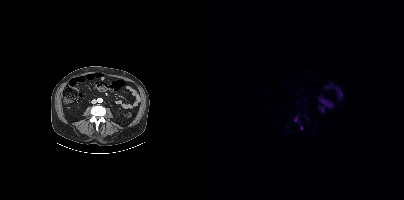
Paired axial CT (left) and PSMA PET (right), 18F-PSMA tracer. Acquired on Siemens Biograph mCT Flow 20. Slice 157 of 423.
Coordinates are pixels of the whole 404×200 image, on the PET (right) panel. PSMA-avid tumor lesion bounding boxes:
| # | x0 | y0 | x1 | y1 |
|---|---|---|---|---|
| 1 | 295 | 117 | 297 | 121 |
Small PSMA-avid focus (2 to 4 PET voxels across) near (center x, center y): (301, 127).